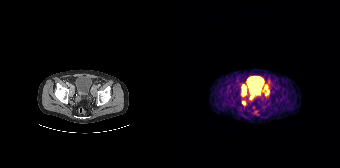
Coordinates are pixels of the whole 340×168 image, on the PET (right) panel. (showing 3 of 4 foci) PSMA-avid tumor lesion bounding box (x0, y0)-(x1, y1): (241, 84)-(246, 96). Small PSMA-avid foci (2 to 4 PET voxels across) near (center x, center y): (243, 102) / (267, 92).